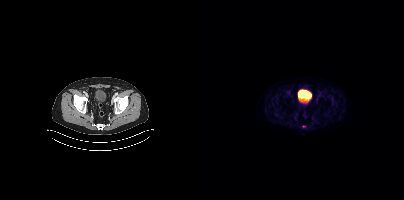
Paired axial CT (left) and PSMA PET (right), [68Ga]Ga-PSMA-11 tracer. Slice 80 of 389. PET matrix 200×200, 4.1 mm in-plane voxel size. Coordinates are pixels of the whole 404×200 image, on the PET (right) panel. Small PSMA-avid focus (2 to 4 PET voxels across) near (center x, center y): (304, 126).